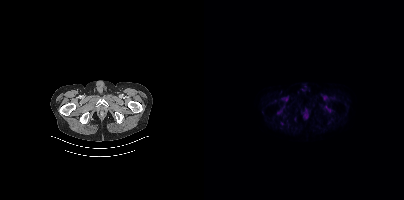
{"modality":"PSMA PET/CT","view":"axial","tracer":"[18F]PSMA-1007","image_size":[404,200],"boxes_on":"pet_panel","coord_format":"x0,y0,x1,y1","psma_avid_lesions":false}